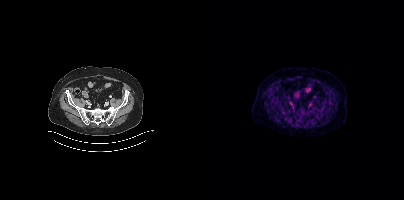
This slice has no annotated PSMA-avid lesion.
modality: PSMA PET/CT | tracer: 18F | view: axial